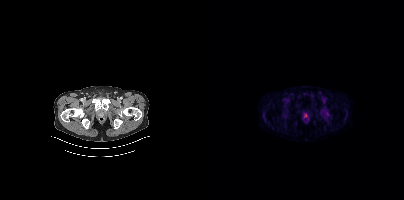
{"modality":"PSMA PET/CT","view":"axial","tracer":"68Ga-PSMA","image_size":[404,200],"boxes_on":"pet_panel","coord_format":"x0,y0,x1,y1","lesion_bboxes":[],"small_foci_centers":[[305,115]]}